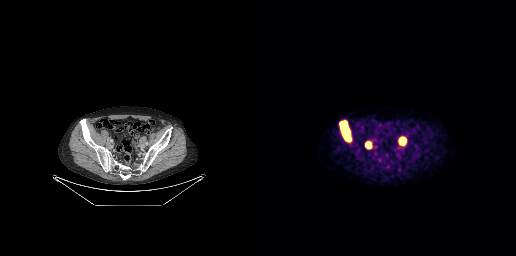
Left: CT. Right: PSMA PET, same axial level, 18F tracer. Slice position z = -791 mm.
Coordinates are pixels of the whole 516×256 image, on the PET (right) panel. PSMA-avid tumor lesion bounding boxes (partial; 1 more focus not listed):
| # | x0 | y0 | x1 | y1 |
|---|---|---|---|---|
| 1 | 340 | 121 | 350 | 140 |
| 2 | 399 | 137 | 405 | 144 |
| 3 | 366 | 142 | 370 | 147 |